Paired axial CT (left) and PSMA PET (right), [18F]PSMA-1007 tracer. PET matrix 256×256, 2.7 mm in-plane voxel size.
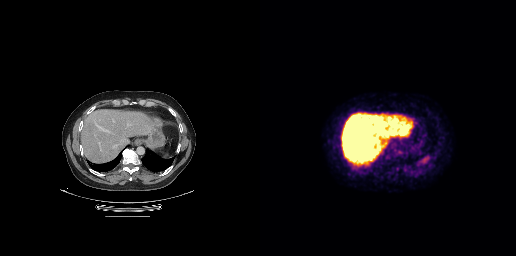
Negative for PSMA-avid disease on this slice.